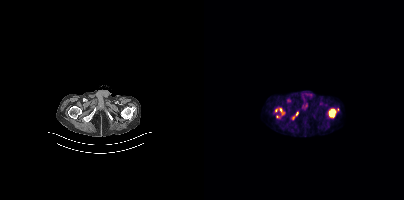
modality: PSMA PET/CT | tracer: 18F | view: axial | PET matrix: 200×200
Coordinates are pixels of the whole 404×200 image, on the PET (right) panel. (showing 3 of 4 foci) PSMA-avid tumor lesion bounding boxes (x0, y0)-(x1, y1): (279, 108)-(284, 114) | (292, 114)-(297, 118). Small PSMA-avid focus (2 to 4 PET voxels across) near (center x, center y): (276, 110).